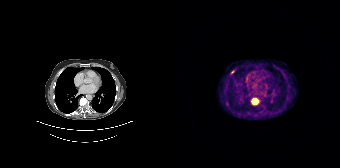
Two-panel axial: CT | PSMA PET, [68Ga]Ga-PSMA-11 tracer. Slice 111 of 165. PET matrix 168×168, 4.1 mm in-plane voxel size.
Coordinates are pixels of the whole 340×168 image, on the PET (right) panel. PSMA-avid tumor lesion bounding boxes:
| # | x0 | y0 | x1 | y1 |
|---|---|---|---|---|
| 1 | 252 | 98 | 258 | 104 |
Small PSMA-avid focus (2 to 4 PET voxels across) near (center x, center y): (232, 71).